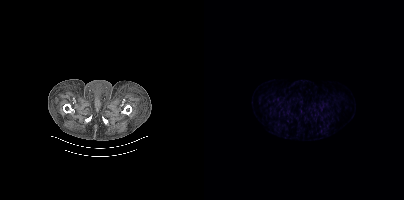
No PSMA-avid tumor lesions on this slice.